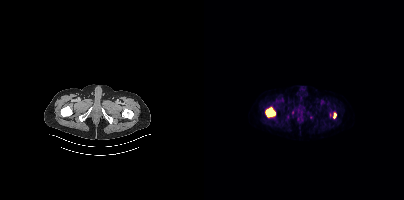
Findings: Coordinates are pixels of the whole 404×200 image, on the PET (right) panel. PSMA-avid tumor lesion bounding boxes (x1, y1, x2, y2): x1=266 y1=107 x2=275 y2=116 | x1=333 y1=113 x2=336 y2=118.
Technique: Left: CT. Right: PSMA PET, same axial level, 18F-PSMA tracer. acquired on Siemens Biograph mCT Flow 20. slice 37 of 444. PET matrix 200×200, 4.1 mm in-plane voxel size.